Technique: Two-panel axial: CT | PSMA PET, 18F tracer. PET matrix 168×168, 4.1 mm in-plane voxel size.
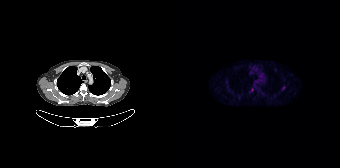
Findings: Coordinates are pixels of the whole 340×168 image, on the PET (right) panel. (showing 1 of 2 foci) Small PSMA-avid focus (2 to 4 PET voxels across) near (center x, center y): (251, 89).